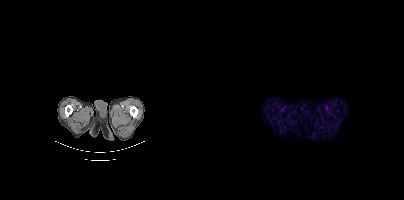
{"modality":"PSMA PET/CT","view":"axial","tracer":"18F-PSMA","image_size":[404,200],"boxes_on":"pet_panel","coord_format":"x0,y0,x1,y1","psma_avid_lesions":false}